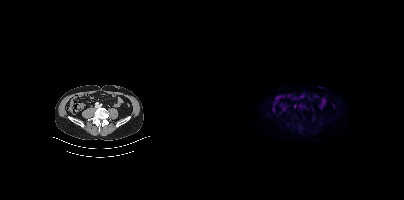
Negative for PSMA-avid disease on this slice. Left: CT. Right: PSMA PET, same axial level, 68Ga tracer. Acquired on Siemens Biograph mCT Flow 20. Slice 134 of 407.